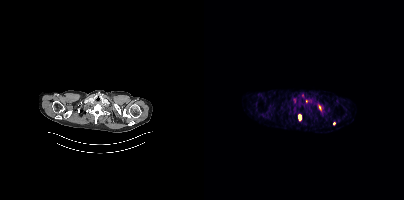
Findings: Coordinates are pixels of the whole 404×200 image, on the PET (right) panel. PSMA-avid tumor lesion bounding box (x0, y0)-(x1, y1): (299, 115)-(300, 119). Small PSMA-avid foci (2 to 4 PET voxels across) near (center x, center y): (319, 107) / (333, 123).
Technique: Left: CT. Right: PSMA PET, same axial level, 68Ga-PSMA tracer. PET matrix 200×200, 4.1 mm in-plane voxel size.